Two-panel axial: CT | PSMA PET, [18F]PSMA-1007 tracer. Acquired on Siemens Biograph 64-4R TruePoint.
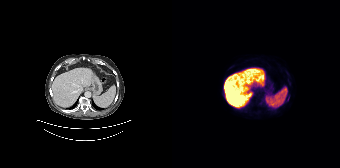
Coordinates are pixels of the whole 340×168 image, on the PET (right) panel. PSMA-avid tumor lesion bounding box (x0, y0)-(x1, y1): (286, 96)-(289, 101).